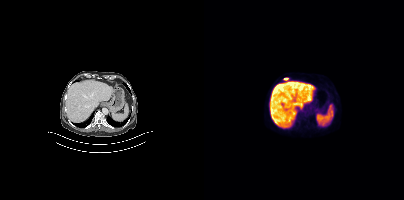
Two-panel axial: CT | PSMA PET, 18F-PSMA tracer. Slice position z = -1250 mm. PET matrix 200×200, 4.1 mm in-plane voxel size.
Coordinates are pixels of the whole 404×200 image, on the PET (right) panel. PSMA-avid tumor lesion bounding boxes:
| # | x0 | y0 | x1 | y1 |
|---|---|---|---|---|
| 1 | 284 | 78 | 288 | 80 |